modality: PSMA PET/CT | tracer: 18F | view: axial
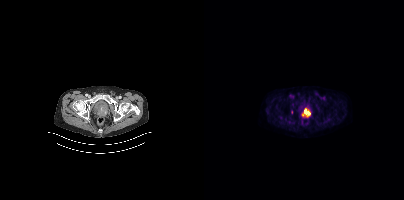
Coordinates are pixels of the whole 404×200 image, on the PET (right) panel. PSMA-avid tumor lesion bounding box (x0,y0,x1,y1): [302,109,309,116].